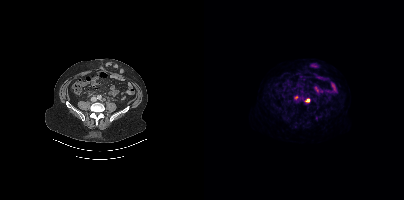
{"modality":"PSMA PET/CT","view":"axial","tracer":"18F","image_size":[404,200],"boxes_on":"pet_panel","coord_format":"x0,y0,x1,y1","lesion_bboxes":[],"small_foci_centers":[[295,96]]}